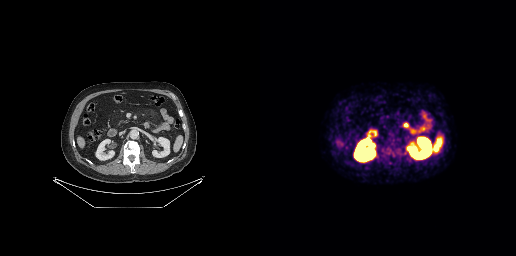
Left: CT. Right: PSMA PET, same axial level, [68Ga]Ga-PSMA-11 tracer. Slice 132 of 263. This slice has no annotated PSMA-avid lesion.